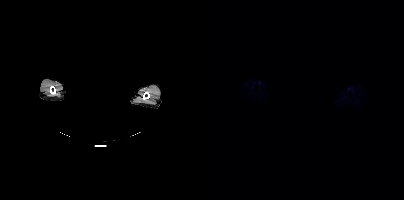
The head region is masked for de-identification.
Negative for PSMA-avid disease on this slice.